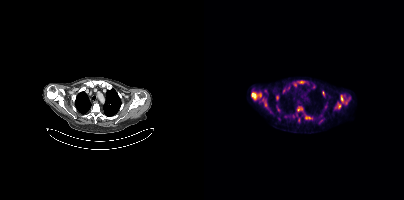
modality: PSMA PET/CT | tracer: 18F-PSMA | view: axial | PET matrix: 200×200
Coordinates are pixels of the whole 404×200 image, on the PET (right) panel. (showing 11 of 13 foci) PSMA-avid tumor lesion bounding boxes (x0,y0,x1,y1): [251,92,261,99]; [336,102,341,108]; [341,95,343,102]; [305,116,311,119]; [264,103,267,108]; [298,81,304,83]. Small PSMA-avid foci (2 to 4 PET voxels across) near (center x, center y): (346, 102); (298, 107); (323, 92); (277, 95); (283, 90).